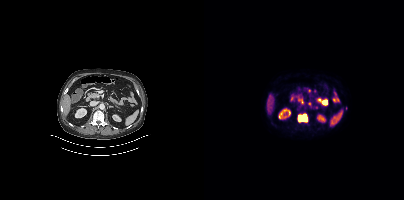
Coordinates are pixels of the whole 404×200 image, on the PET (right) panel. (showing 1 of 2 foci) PSMA-avid tumor lesion bounding box (x1, y1, x2, y2): x1=298 y1=113 x2=307 y2=122. Paired axial CT (left) and PSMA PET (right), 18F tracer. Slice position z = -1323 mm. PET matrix 200×200, 4.1 mm in-plane voxel size.